Two-panel axial: CT | PSMA PET, [18F]PSMA-1007 tracer. Slice 162 of 417.
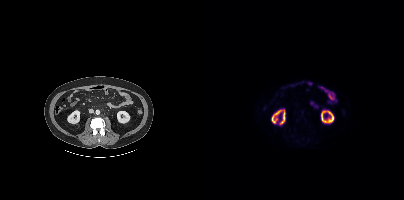
Negative for PSMA-avid disease on this slice.